Technique: Left: CT. Right: PSMA PET, same axial level, 18F tracer. slice 282 of 389.
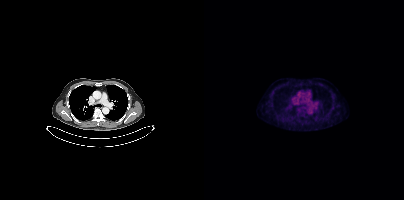
Findings: Only PSMA-avid lesion pieces thinner than 2 PET voxels on this slice (not listed).